Two-panel axial: CT | PSMA PET, [18F]PSMA-1007 tracer. PET matrix 200×200, 4.1 mm in-plane voxel size.
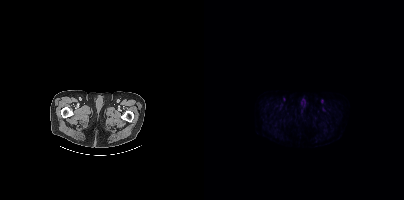
No tumor lesions annotated on this slice.